Left: CT. Right: PSMA PET, same axial level, 18F tracer.
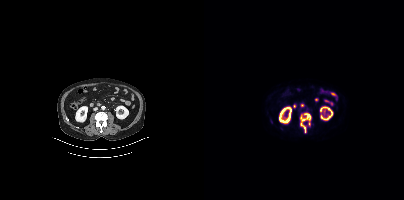
Coordinates are pixels of the whole 404×200 image, on the PET (right) panel. (showing 1 of 2 foci) PSMA-avid tumor lesion bounding box (x0,y0,x1,y1): [300,113,310,132].